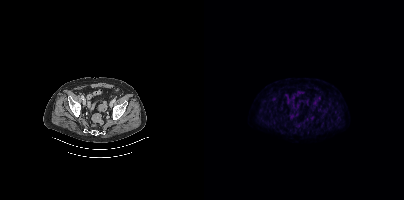
Paired axial CT (left) and PSMA PET (right), [18F]PSMA-1007 tracer. Acquired on Siemens Biograph mCT Flow 20. No tumor lesions annotated on this slice.